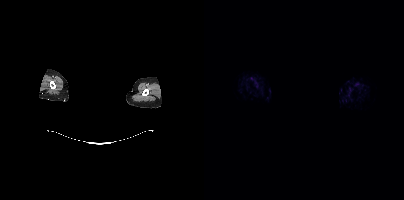
An anonymization step blacked out a rectangle over the head in this scan. Paired axial CT (left) and PSMA PET (right), 18F tracer. Acquired on Siemens Biograph mCT Flow 20. PET matrix 200×200, 4.1 mm in-plane voxel size. No tumor lesions annotated on this slice.